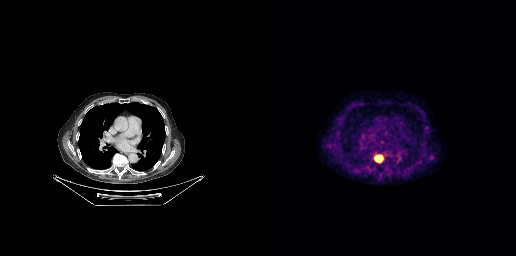
Paired axial CT (left) and PSMA PET (right), [18F]PSMA-1007 tracer. Slice position z = -392 mm.
Coordinates are pixels of the whole 516×256 image, on the PET (right) panel. PSMA-avid tumor lesion bounding boxes:
| # | x0 | y0 | x1 | y1 |
|---|---|---|---|---|
| 1 | 374 | 155 | 383 | 162 |
Small PSMA-avid focus (2 to 4 PET voxels across) near (center x, center y): (431, 157).